Left: CT. Right: PSMA PET, same axial level, 18F-PSMA tracer. Slice 221 of 263.
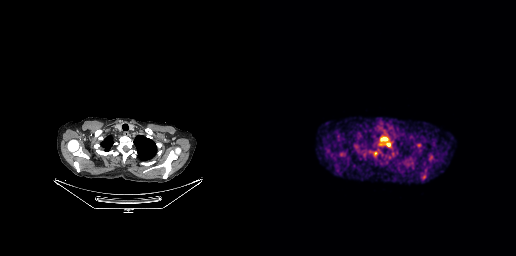
Coordinates are pixels of the whole 516×256 image, on the PET (right) panel. PSMA-avid tumor lesion bounding boxes:
| # | x0 | y0 | x1 | y1 |
|---|---|---|---|---|
| 1 | 380 | 137 | 388 | 141 |
| 2 | 386 | 143 | 390 | 146 |
Small PSMA-avid foci (2 to 4 PET voxels across) near (center x, center y): (341, 154); (375, 153).